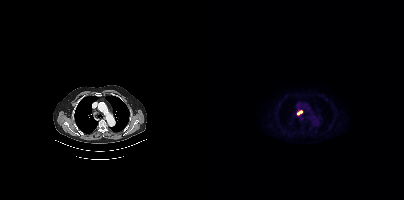
Coordinates are pixels of the whole 404×200 image, on the PET (right) panel. PSMA-avid tumor lesion bounding box (x0,y0,x1,y1): [297,110,302,115].